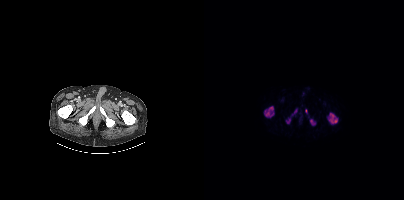
{"modality":"PSMA PET/CT","view":"axial","tracer":"18F-PSMA","image_size":[404,200],"boxes_on":"pet_panel","coord_format":"x0,y0,x1,y1","lesion_bboxes":[[264,106,274,117],[327,112,338,124],[310,119,315,125],[286,119,290,123],[305,109,307,113],[294,109,296,113]]}